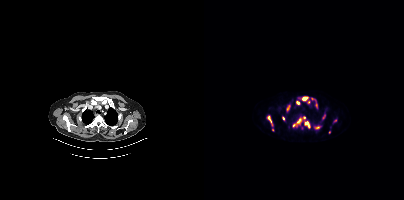
Coordinates are pixels of the whole 404×200 image, on the PET (right) panel. (showing 10 of 14 foci) PSMA-avid tumor lesion bounding boxes (x1, y1, x2, y2): x1=293 y1=118 x2=301 y2=126 | x1=304 y1=121 x2=310 y2=128 | x1=302 y1=97 x2=307 y2=100 | x1=268 y1=116 x2=271 y2=122 | x1=286 y1=106 x2=289 y2=111 | x1=316 y1=103 x2=317 y2=107. Small PSMA-avid foci (2 to 4 PET voxels across) near (center x, center y): (283, 118) | (298, 102) | (304, 117) | (317, 127).
modality: PSMA PET/CT | tracer: [18F]PSMA-1007 | view: axial | PET matrix: 200×200